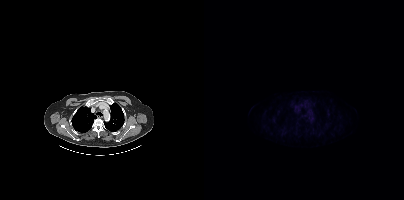
Coordinates are pixels of the whole 404×200 image, on the PET (right) panel. Small PSMA-avid focus (2 to 4 PET voxels across) near (center x, center y): (328, 114). Left: CT. Right: PSMA PET, same axial level, 18F tracer. Acquired on Siemens Biograph mCT Flow 20. Slice 316 of 423. PET matrix 200×200, 4.1 mm in-plane voxel size.